Paired axial CT (left) and PSMA PET (right), 18F tracer. Acquired on Siemens Biograph mCT Flow 20. Slice 127 of 423. PET matrix 200×200, 4.1 mm in-plane voxel size.
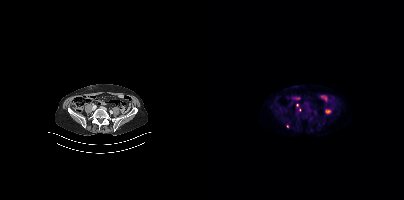
Coordinates are pixels of the whole 404×200 image, on the PET (right) panel. (showing 1 of 3 foci) Small PSMA-avid focus (2 to 4 PET voxels across) near (center x, center y): (287, 126).